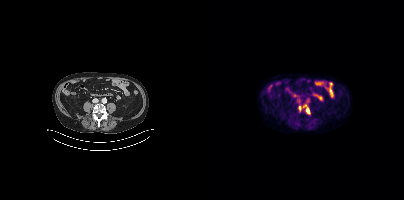
Coordinates are pixels of the whole 404×200 image, on the PET (right) panel. PSMA-avid tumor lesion bounding box (x0,y0,x1,y1): [298,104,310,114]. Paired axial CT (left) and PSMA PET (right), 18F-PSMA tracer. Slice 154 of 429. PET matrix 200×200, 4.1 mm in-plane voxel size.